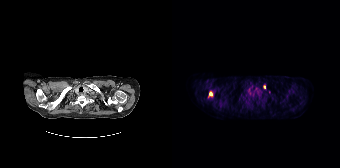
Coordinates are pixels of the whole 340×168 image, on the PET (right) panel. Small PSMA-avid foci (2 to 4 PET voxels across) near (center x, center y): (210, 93) | (264, 86).
modality: PSMA PET/CT | tracer: 18F-PSMA | view: axial | PET matrix: 168×168